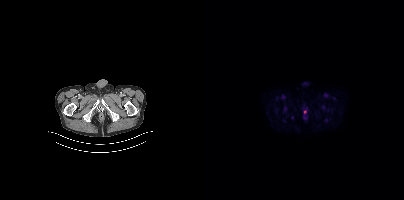
{"modality":"PSMA PET/CT","view":"axial","tracer":"18F-PSMA","image_size":[404,200],"boxes_on":"pet_panel","coord_format":"x0,y0,x1,y1","lesion_bboxes":[],"small_foci_centers":[[304,111]]}